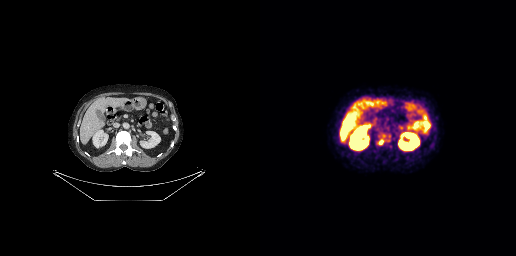
{"modality":"PSMA PET/CT","view":"axial","tracer":"18F","image_size":[516,256],"boxes_on":"pet_panel","coord_format":"x0,y0,x1,y1","partial":true,"lesion_bboxes":[[378,134,385,145]],"small_foci_centers":[[388,140]]}